Paired axial CT (left) and PSMA PET (right), 18F tracer. Acquired on Siemens Biograph mCT Flow 20. PET matrix 200×200, 4.1 mm in-plane voxel size.
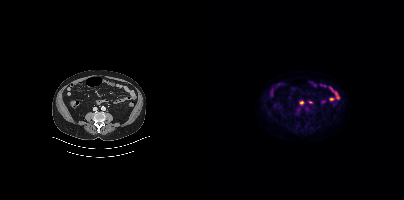
No tumor lesions annotated on this slice.